- Left: CT. Right: PSMA PET, same axial level, [18F]PSMA-1007 tracer
- PET matrix 200×200, 4.1 mm in-plane voxel size
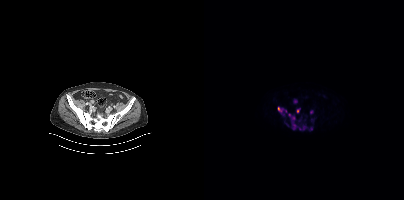
Findings: Coordinates are pixels of the whole 404×200 image, on the PET (right) panel. PSMA-avid tumor lesion bounding boxes (x0, y0)-(x1, y1): (288, 113)-(306, 130) | (309, 126)-(313, 131) | (293, 99)-(297, 103) | (278, 107)-(283, 112) | (296, 109)-(299, 113) | (310, 110)-(313, 114). Small PSMA-avid foci (2 to 4 PET voxels across) near (center x, center y): (311, 120) | (287, 124) | (304, 119) | (299, 120).